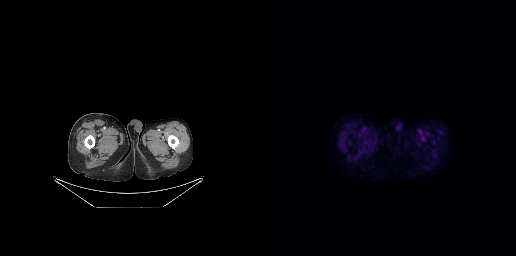
{"image_size":[516,256],"boxes_on":"pet_panel","coord_format":"x0,y0,x1,y1","psma_avid_lesions":false,"modality":"PSMA PET/CT","view":"axial","tracer":"18F"}